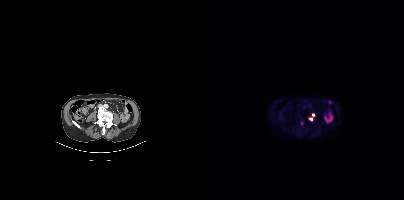
Technique: Two-panel axial: CT | PSMA PET, [18F]PSMA-1007 tracer. acquired on Siemens Biograph mCT Flow 20. slice 151 of 435. PET matrix 200×200, 4.1 mm in-plane voxel size.
Findings: Coordinates are pixels of the whole 404×200 image, on the PET (right) panel. (showing 2 of 3 foci) Small PSMA-avid foci (2 to 4 PET voxels across) near (center x, center y): (311, 118) | (313, 114).